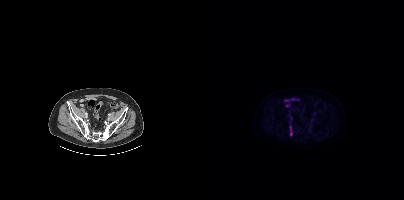
{"modality":"PSMA PET/CT","view":"axial","tracer":"18F-PSMA","image_size":[404,200],"boxes_on":"pet_panel","coord_format":"x0,y0,x1,y1","partial":true,"lesion_bboxes":[]}